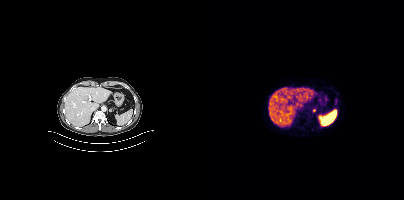
Paired axial CT (left) and PSMA PET (right), [68Ga]Ga-PSMA-11 tracer. PET matrix 200×200, 4.1 mm in-plane voxel size. Coordinates are pixels of the whole 404×200 image, on the PET (right) panel. Small PSMA-avid focus (2 to 4 PET voxels across) near (center x, center y): (314, 110).